Technique: Left: CT. Right: PSMA PET, same axial level, 18F tracer.
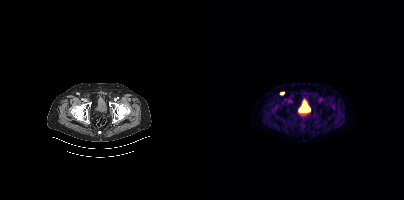
Findings: Coordinates are pixels of the whole 404×200 image, on the PET (right) panel. Small PSMA-avid focus (2 to 4 PET voxels across) near (center x, center y): (281, 93).